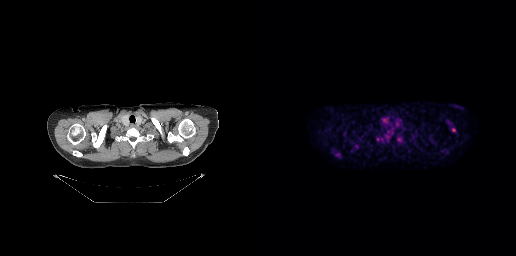
Coordinates are pixels of the whole 516×256 image, on the PET (right) panel. Small PSMA-avid focus (2 to 4 PET voxels across) near (center x, center y): (453, 129).
modality: PSMA PET/CT | tracer: 18F | view: axial | PET matrix: 256×256